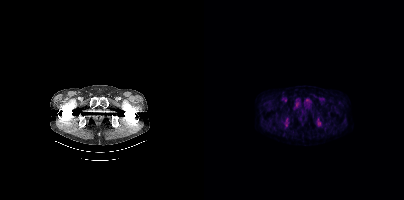
No PSMA-avid tumor lesions on this slice. Paired axial CT (left) and PSMA PET (right), 18F-PSMA tracer. PET matrix 200×200, 4.1 mm in-plane voxel size.